Paired axial CT (left) and PSMA PET (right), [18F]PSMA-1007 tracer. The face region was removed for patient privacy by blanking a rectangle over the head.
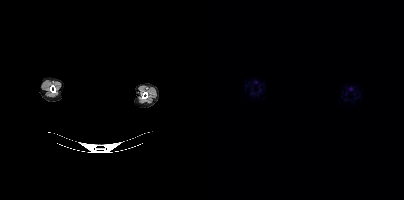
This slice has no annotated PSMA-avid lesion.